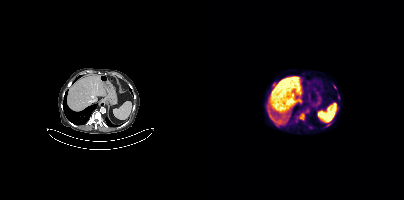
modality: PSMA PET/CT | tracer: 18F-PSMA | view: axial
Coordinates are pixels of the whole 404×200 image, on the PET (right) panel. (showing 1 of 2 foci) PSMA-avid tumor lesion bounding box (x0, y0)-(x1, y1): (299, 113)-(304, 120).